Technique: Paired axial CT (left) and PSMA PET (right), [18F]PSMA-1007 tracer. slice 124 of 165.
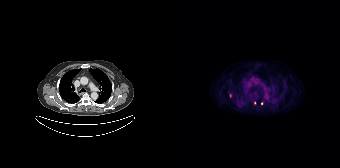
Findings: Coordinates are pixels of the whole 340×168 image, on the PET (right) panel. Small PSMA-avid foci (2 to 4 PET voxels across) near (center x, center y): (262, 103), (230, 95), (254, 103).